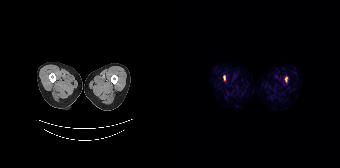
Coordinates are pixels of the whole 340×168 image, on the PET (right) panel. PSMA-avid tumor lesion bounding boxes (x0, y0)-(x1, y1): (223, 75)-(225, 80) / (285, 77)-(287, 81).